modality: PSMA PET/CT | tracer: [18F]PSMA-1007 | view: axial
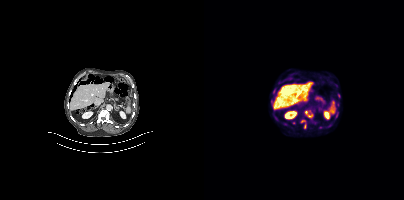
Coordinates are pixels of the whole 404×200 image, on the PET (right) panel. (showing 10 of 12 foci) PSMA-avid tumor lesion bounding boxes (x1, y1, x2, y2): x1=304 y1=110 x2=313 y2=118; x1=335 y1=93 x2=340 y2=98; x1=301 y1=120 x2=306 y2=127; x1=270 y1=97 x2=273 y2=104; x1=281 y1=122 x2=286 y2=125; x1=275 y1=117 x2=279 y2=121; x1=325 y1=126 x2=329 y2=128. Small PSMA-avid foci (2 to 4 PET voxels across) near (center x, center y): (273, 92); (336, 116); (284, 118).